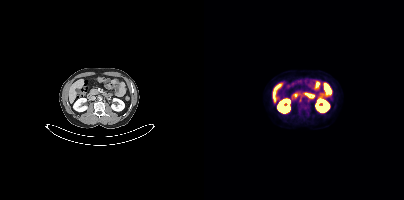
Negative for PSMA-avid disease on this slice. Paired axial CT (left) and PSMA PET (right), [18F]PSMA-1007 tracer. Slice 177 of 393.